Technique: Left: CT. Right: PSMA PET, same axial level, 18F-PSMA tracer. acquired on Siemens Biograph mCT Flow 20. slice 163 of 417.
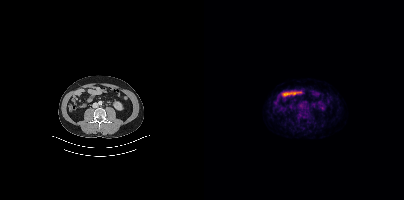
Findings: This slice has no annotated PSMA-avid lesion.